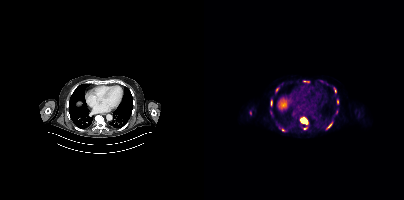
Findings: Coordinates are pixels of the whole 404×200 image, on the PET (right) panel. (showing 11 of 12 foci) PSMA-avid tumor lesion bounding boxes (x0, y0)-(x1, y1): (300, 117)-(307, 124) | (303, 127)-(307, 129) | (327, 124)-(331, 128) | (334, 88)-(336, 92) | (271, 100)-(272, 105) | (304, 81)-(308, 82). Small PSMA-avid foci (2 to 4 PET voxels across) near (center x, center y): (277, 89) | (283, 130) | (337, 102) | (321, 80) | (250, 112).
- Left: CT. Right: PSMA PET, same axial level, 18F-PSMA tracer
- acquired on Siemens Biograph mCT Flow 20
- PET matrix 200×200, 4.1 mm in-plane voxel size